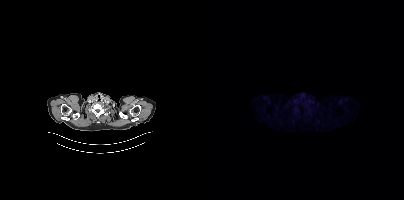
Negative for PSMA-avid disease on this slice. Paired axial CT (left) and PSMA PET (right), 18F tracer. Slice 352 of 411.